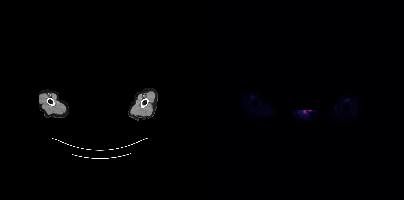
Findings: Coordinates are pixels of the whole 404×200 image, on the PET (right) panel. Small PSMA-avid focus (2 to 4 PET voxels across) near (center x, center y): (304, 111).
- Paired axial CT (left) and PSMA PET (right), [68Ga]Ga-PSMA-11 tracer
- the head region is masked for de-identification